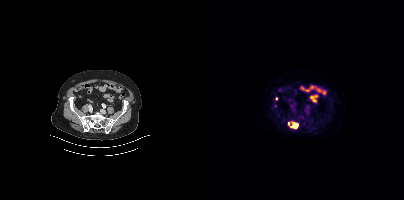
Paired axial CT (left) and PSMA PET (right), 18F tracer. Slice position z = -710 mm. Coordinates are pixels of the whole 404×200 image, on the PET (right) panel. PSMA-avid tumor lesion bounding box (x0,y0,x1,y1): [288,122,298,128]. Small PSMA-avid focus (2 to 4 PET voxels across) near (center x, center y): (276, 98).